Left: CT. Right: PSMA PET, same axial level, [18F]PSMA-1007 tracer. Slice position z = -1343 mm. PET matrix 200×200, 4.1 mm in-plane voxel size.
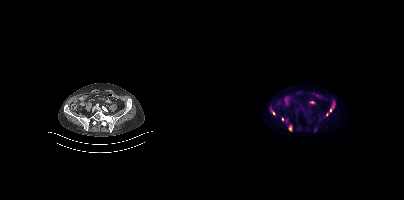
Coordinates are pixels of the whole 404×200 image, on the PET (right) panel. PSMA-avid tumor lesion bounding boxes:
| # | x0 | y0 | x1 | y1 |
|---|---|---|---|---|
| 1 | 329 | 101 | 335 | 112 |
| 2 | 288 | 125 | 292 | 131 |
Small PSMA-avid foci (2 to 4 PET voxels across) near (center x, center y): (273, 112); (327, 114); (282, 119).